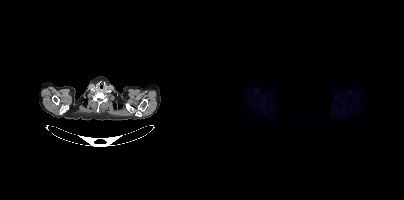
No PSMA-avid tumor lesions on this slice. Two-panel axial: CT | PSMA PET, 18F-PSMA tracer. Acquired on Siemens Biograph mCT Flow 20. Slice 366 of 421. Part of this slice was blanked for de-identification.